Technique: Two-panel axial: CT | PSMA PET, 18F-PSMA tracer. acquired on GE Discovery 690.
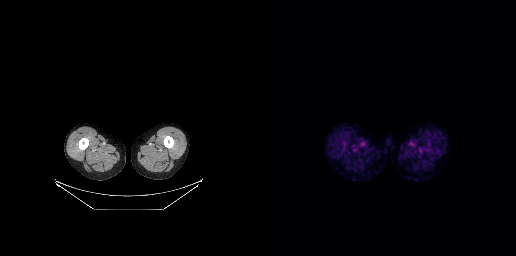
Findings: This slice has no annotated PSMA-avid lesion.